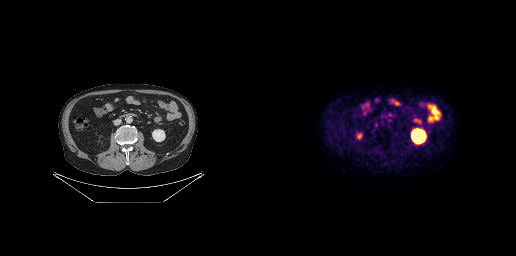
{"image_size":[516,256],"boxes_on":"pet_panel","coord_format":"x0,y0,x1,y1","psma_avid_lesions":false,"modality":"PSMA PET/CT","view":"axial","tracer":"18F"}